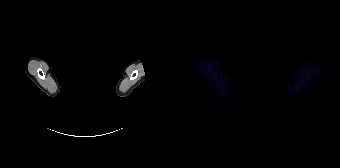
No PSMA-avid tumor lesions on this slice. Left: CT. Right: PSMA PET, same axial level, 18F-PSMA tracer. Slice 156 of 165. The face region was removed for patient privacy by blanking a rectangle over the head.